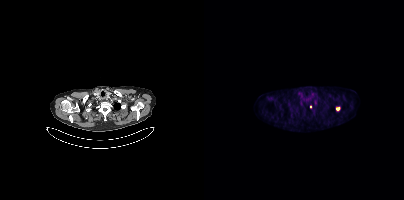
{"modality":"PSMA PET/CT","view":"axial","tracer":"[18F]PSMA-1007","image_size":[404,200],"boxes_on":"pet_panel","coord_format":"x0,y0,x1,y1","lesion_bboxes":[],"small_foci_centers":[[338,109],[310,106]]}